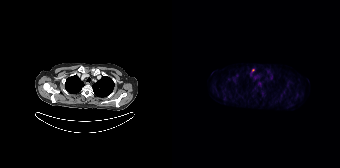
modality: PSMA PET/CT | tracer: [18F]PSMA-1007 | view: axial | PET matrix: 168×168
Coordinates are pixels of the whole 340×168 image, on the PET (right) panel. PSMA-avid tumor lesion bounding box (x0,y0,x1,y1): [257,82,261,87].